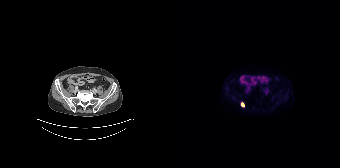
Coordinates are pixels of the whole 340×168 image, on the PET (right) panel. PSMA-avid tumor lesion bounding box (x0, y0)-(x1, y1): (241, 102)-(244, 106).